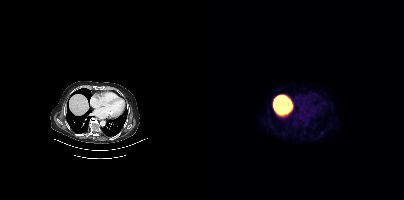
Left: CT. Right: PSMA PET, same axial level, [18F]PSMA-1007 tracer. Acquired on Siemens Biograph mCT Flow 20. Slice 242 of 377. PET matrix 200×200, 4.1 mm in-plane voxel size. No PSMA-avid tumor lesions on this slice.